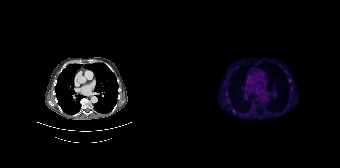
Coordinates are pixels of the whole 340×168 image, on the PET (right) panel. (showing 4 of 6 foci) Small PSMA-avid foci (2 to 4 PET voxels across) near (center x, center y): (286, 72); (289, 80); (226, 94); (233, 111).